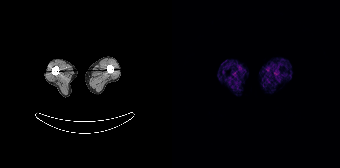
- Paired axial CT (left) and PSMA PET (right), [68Ga]Ga-PSMA-11 tracer
Findings: No PSMA-avid tumor lesions on this slice.